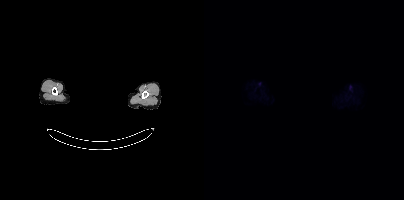
modality: PSMA PET/CT | tracer: 18F-PSMA | view: axial | deidentification: head region blacked out before release
This slice has no annotated PSMA-avid lesion.